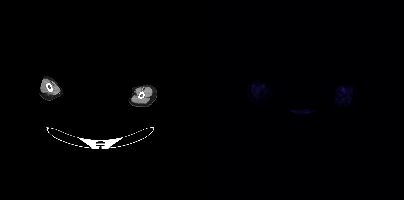
Any black rectangle over the head is a privacy mask, not anatomy.
No PSMA-avid tumor lesions on this slice.